Technique: Two-panel axial: CT | PSMA PET, 18F tracer. slice position z = -88 mm.
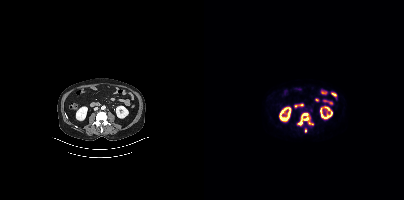
Findings: Coordinates are pixels of the whole 404×200 image, on the PET (right) panel. PSMA-avid tumor lesion bounding boxes (x0, y0)-(x1, y1): (298, 113)-(309, 125) / (308, 122)-(313, 124). Small PSMA-avid focus (2 to 4 PET voxels across) near (center x, center y): (305, 130).